Technique: Left: CT. Right: PSMA PET, same axial level, 18F tracer. acquired on Siemens Biograph mCT Flow 20. slice 174 of 429.
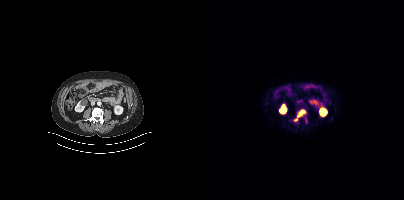
Findings: Coordinates are pixels of the whole 404×200 image, on the PET (right) panel. PSMA-avid tumor lesion bounding box (x0,y0,x1,y1): [297,110,305,117]. Small PSMA-avid focus (2 to 4 PET voxels across) near (center x, center y): (296, 119).